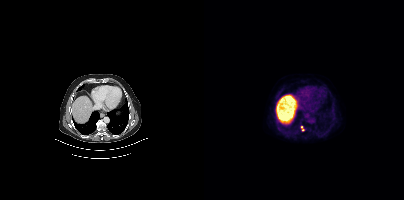
Technique: Paired axial CT (left) and PSMA PET (right), 18F-PSMA tracer.
Findings: Coordinates are pixels of the whole 404×200 image, on the PET (right) panel. PSMA-avid tumor lesion bounding box (x1, y1, x2, y2): x1=301 y1=127 x2=304 y2=131.